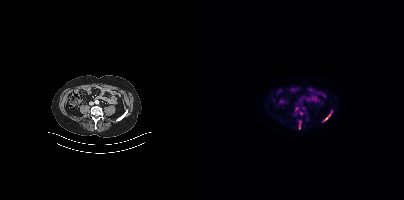
Two-panel axial: CT | PSMA PET, [18F]PSMA-1007 tracer. Coordinates are pixels of the whole 404×200 image, on the PET (right) panel. (showing 1 of 3 foci) Small PSMA-avid focus (2 to 4 PET voxels across) near (center x, center y): (326, 118).